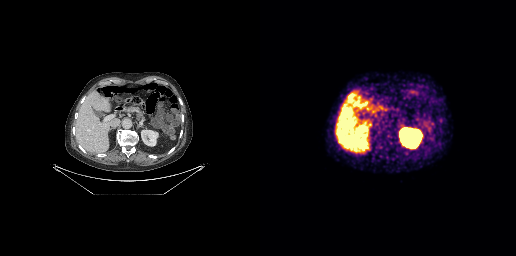
{"image_size":[516,256],"boxes_on":"pet_panel","coord_format":"x0,y0,x1,y1","psma_avid_lesions":false,"modality":"PSMA PET/CT","view":"axial","tracer":"68Ga"}